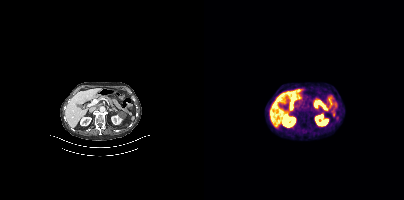
Two-panel axial: CT | PSMA PET, 68Ga tracer. Acquired on Siemens Biograph mCT Flow 20. Negative for PSMA-avid disease on this slice.